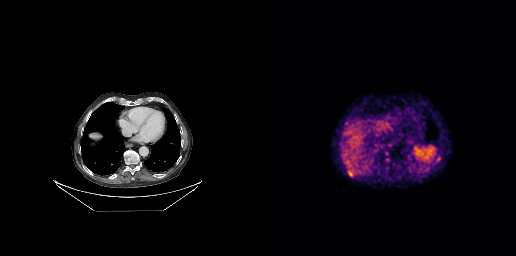
modality: PSMA PET/CT | tracer: 68Ga-PSMA | view: axial | PET matrix: 256×256
Coordinates are pixels of the whole 516×256 image, on the PET (right) panel. (showing 5 of 6 foci) PSMA-avid tumor lesion bounding boxes (x0, y0)-(x1, y1): (437, 156)-(441, 160) / (348, 172)-(352, 176). Small PSMA-avid foci (2 to 4 PET voxels across) near (center x, center y): (386, 153) / (387, 159) / (387, 167).